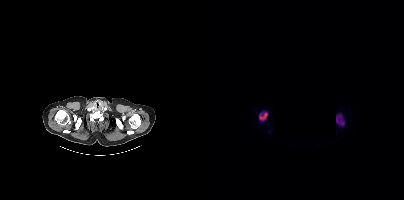
Left: CT. Right: PSMA PET, same axial level, [18F]PSMA-1007 tracer. Slice 459 of 508. PET matrix 200×200, 4.1 mm in-plane voxel size. De-identified by setting a rectangular region to black. Coordinates are pixels of the whole 404×200 image, on the PET (right) panel. PSMA-avid tumor lesion bounding boxes (x1, y1, x2, y2): x1=336 y1=114 x2=344 y2=125 / x1=259 y1=112 x2=267 y2=120.